- Left: CT. Right: PSMA PET, same axial level, 18F tracer
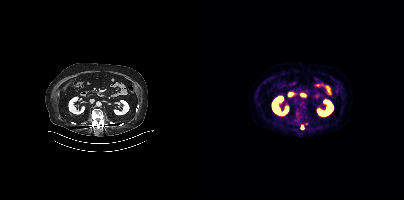
Findings: Coordinates are pixels of the whole 404×200 image, on the PET (right) panel. Small PSMA-avid focus (2 to 4 PET voxels across) near (center x, center y): (302, 128).